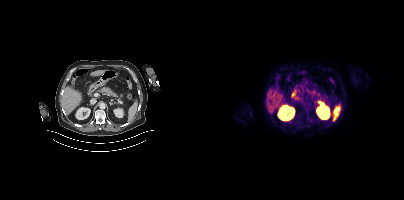
No tumor lesions annotated on this slice.